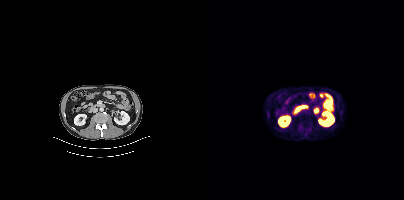
Technique: Left: CT. Right: PSMA PET, same axial level, [18F]PSMA-1007 tracer.
Findings: Coordinates are pixels of the whole 404×200 image, on the PET (right) panel. Small PSMA-avid focus (2 to 4 PET voxels across) near (center x, center y): (303, 121).